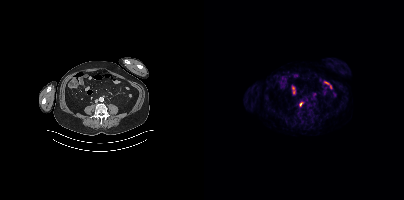
{"modality":"PSMA PET/CT","view":"axial","tracer":"68Ga-PSMA","image_size":[404,200],"boxes_on":"pet_panel","coord_format":"x0,y0,x1,y1","lesion_bboxes":[],"small_foci_centers":[[300,104]]}